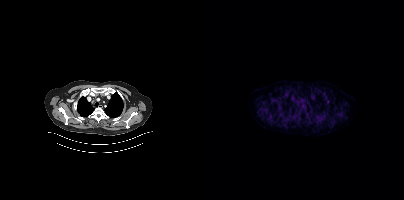
{"modality":"PSMA PET/CT","view":"axial","tracer":"[18F]PSMA-1007","image_size":[404,200],"boxes_on":"pet_panel","coord_format":"x0,y0,x1,y1","psma_avid_lesions":false}